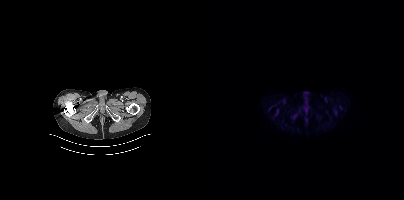
Technique: Left: CT. Right: PSMA PET, same axial level, 18F-PSMA tracer. slice 46 of 401.
Findings: No tumor lesions annotated on this slice.